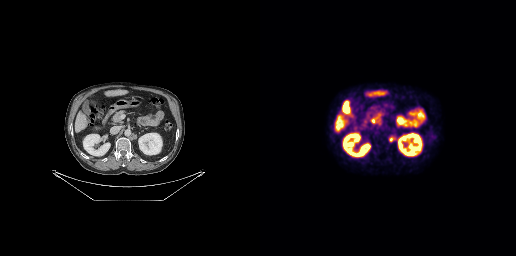
Coordinates are pixels of the whole 516×256 image, on the PET (right) panel. PSMA-avid tumor lesion bounding box (x0, y0)-(x1, y1): (389, 136)-(395, 141).